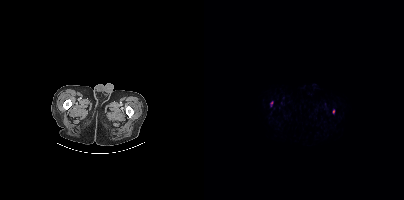
Technique: Left: CT. Right: PSMA PET, same axial level, 18F-PSMA tracer. slice position z = -1743 mm.
Findings: Coordinates are pixels of the whole 404×200 image, on the PET (right) panel. PSMA-avid tumor lesion bounding boxes (x1, y1, x2, y2): x1=270 y1=101 x2=273 y2=106; x1=332 y1=109 x2=334 y2=113.